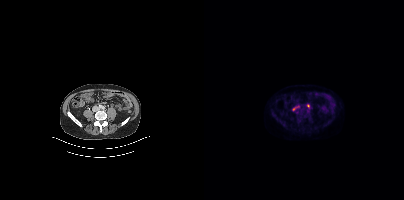
{"modality":"PSMA PET/CT","view":"axial","tracer":"18F","image_size":[404,200],"boxes_on":"pet_panel","coord_format":"x0,y0,x1,y1","partial":true,"lesion_bboxes":[],"small_foci_centers":[[308,105]]}